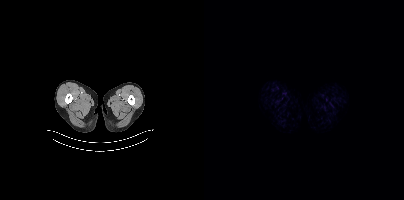
Paired axial CT (left) and PSMA PET (right), 18F-PSMA tracer. Acquired on Siemens Biograph mCT Flow 20. PET matrix 200×200, 4.1 mm in-plane voxel size. No tumor lesions annotated on this slice.